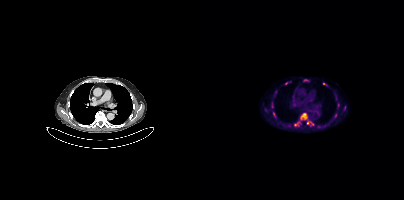
Coordinates are pixels of the whole 404×200 image, on the PET (right) panel. (showing 6 of 10 foci) PSMA-avid tumor lesion bounding box (x0,y0,x1,y1): [301,113,307,119]. Small PSMA-avid foci (2 to 4 PET voxels across) near (center x, center y): (286, 83), (324, 84), (273, 114), (307, 123), (295, 124).